Left: CT. Right: PSMA PET, same axial level, 18F-PSMA tracer. Slice 201 of 263. PET matrix 256×256, 2.7 mm in-plane voxel size.
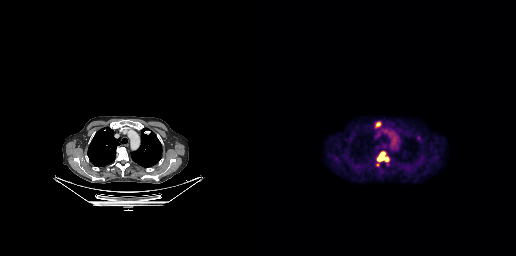
Coordinates are pixels of the whole 516×256 image, on the PET (right) panel. PSMA-avid tumor lesion bounding boxes (x1, y1, x2, y2): x1=377 y1=152 x2=388 y2=161; x1=375 y1=121 x2=381 y2=128.